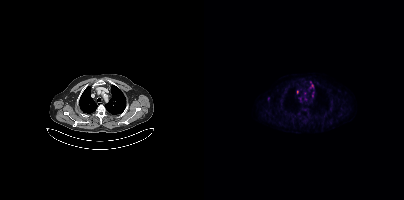
modality: PSMA PET/CT | tracer: 18F-PSMA | view: axial | PET matrix: 200×200
Coordinates are pixels of the whole 404×200 image, on the PET (right) panel. PSMA-avid tumor lesion bounding box (x1, y1, x2, y2): x1=309 y1=81 x2=313 y2=88.